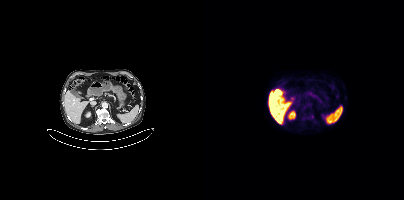
Paired axial CT (left) and PSMA PET (right), [18F]PSMA-1007 tracer. Acquired on Siemens Biograph mCT Flow 20. Slice 211 of 403. PET matrix 200×200, 4.1 mm in-plane voxel size. Coordinates are pixels of the whole 404×200 image, on the PET (right) panel. Small PSMA-avid focus (2 to 4 PET voxels across) near (center x, center y): (312, 116).